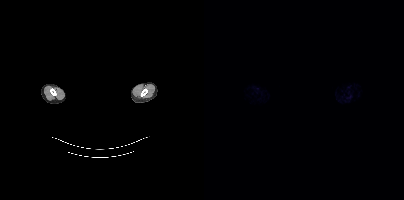
Findings: No tumor lesions annotated on this slice.
- facial anatomy redacted by setting a rectangular region of the head to black
- Left: CT. Right: PSMA PET, same axial level, [18F]PSMA-1007 tracer
- acquired on Siemens Biograph mCT Flow 20
- slice position z = -856 mm